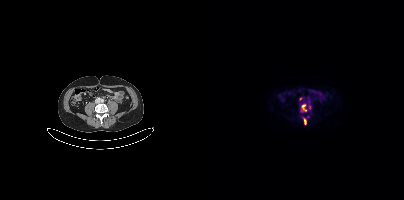
Left: CT. Right: PSMA PET, same axial level, [18F]PSMA-1007 tracer. Slice 141 of 407. PET matrix 200×200, 4.1 mm in-plane voxel size.
Coordinates are pixels of the whole 404×200 image, on the PET (right) panel. PSMA-avid tumor lesion bounding boxes:
| # | x0 | y0 | x1 | y1 |
|---|---|---|---|---|
| 1 | 302 | 104 | 305 | 111 |
| 2 | 303 | 118 | 305 | 124 |
Small PSMA-avid foci (2 to 4 PET voxels across) near (center x, center y): (300, 98); (309, 107).